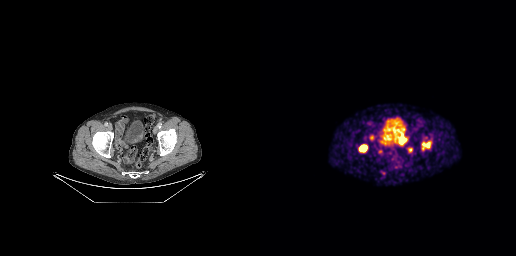
Technique: Left: CT. Right: PSMA PET, same axial level, 68Ga tracer. acquired on GE Discovery 690.
Findings: Coordinates are pixels of the whole 516×256 image, on the PET (right) panel. (showing 6 of 7 foci) PSMA-avid tumor lesion bounding boxes (x1, y1, x2, y2): x1=399 y1=134 x2=405 y2=142; x1=360 y1=144 x2=366 y2=151; x1=422 y1=143 x2=430 y2=147; x1=369 y1=136 x2=372 y2=140. Small PSMA-avid foci (2 to 4 PET voxels across) near (center x, center y): (383, 173); (410, 149).